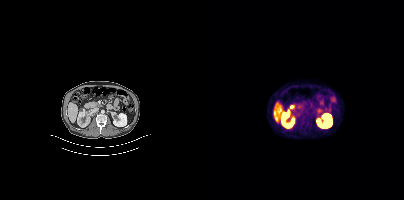
- Paired axial CT (left) and PSMA PET (right), [18F]PSMA-1007 tracer
- PET matrix 200×200, 4.1 mm in-plane voxel size
Findings: No PSMA-avid tumor lesions on this slice.